Technique: Left: CT. Right: PSMA PET, same axial level, 18F tracer. acquired on GE Discovery 690.
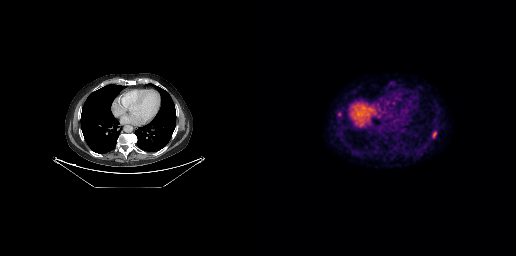
Findings: Coordinates are pixels of the whole 516×256 image, on the PET (right) panel. PSMA-avid tumor lesion bounding boxes (x1, y1, x2, y2): x1=432 y1=131 x2=436 y2=138; x1=337 y1=112 x2=341 y2=116.